Two-panel axial: CT | PSMA PET, 18F tracer. Slice 388 of 401. PET matrix 200×200, 4.1 mm in-plane voxel size. Face de-identified by blanking a block of the head.
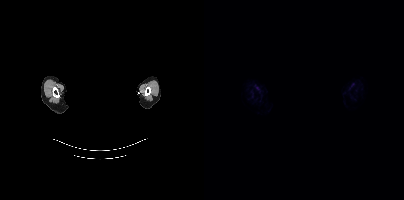
No PSMA-avid tumor lesions on this slice.